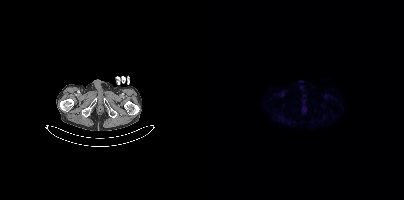
- Left: CT. Right: PSMA PET, same axial level, [18F]PSMA-1007 tracer
- acquired on Siemens Biograph mCT Flow 20
- slice position z = -1530 mm
- PET matrix 200×200, 4.1 mm in-plane voxel size
Findings: Negative for PSMA-avid disease on this slice.